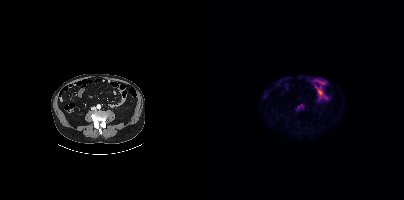
Two-panel axial: CT | PSMA PET, 18F-PSMA tracer. Slice 155 of 435. No tumor lesions annotated on this slice.